Technique: Left: CT. Right: PSMA PET, same axial level, 18F-PSMA tracer.
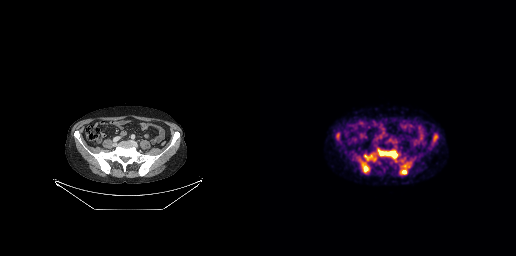
Findings: Coordinates are pixels of the whole 516×256 image, on the PET (right) panel. PSMA-avid tumor lesion bounding boxes (x1, y1, x2, y2): x1=399 y1=158 x2=411 y2=174; x1=378 y1=149 x2=400 y2=162; x1=360 y1=160 x2=369 y2=172; x1=364 y1=153 x2=376 y2=161.